Technique: Paired axial CT (left) and PSMA PET (right), [18F]PSMA-1007 tracer. slice 253 of 466.
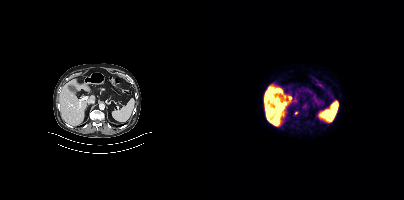
Findings: Coordinates are pixels of the whole 404×200 image, on the PET (right) panel. Small PSMA-avid focus (2 to 4 PET voxels across) near (center x, center y): (296, 113).